Left: CT. Right: PSMA PET, same axial level, [68Ga]Ga-PSMA-11 tracer. Acquired on GE Discovery 690. Slice position z = -326 mm. PET matrix 256×256, 2.7 mm in-plane voxel size.
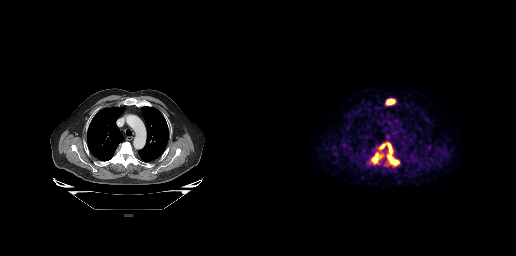
Coordinates are pixels of the whole 516×256 image, on the PET (right) panel. PSMA-avid tumor lesion bounding boxes:
| # | x0 | y0 | x1 | y1 |
|---|---|---|---|---|
| 1 | 370 | 141 | 399 | 167 |
| 2 | 386 | 98 | 395 | 105 |